- Two-panel axial: CT | PSMA PET, 18F tracer
- slice position z = -462 mm
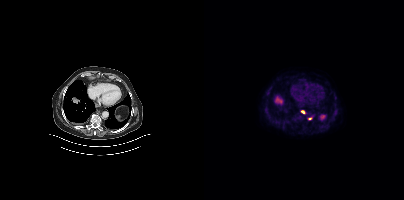
Findings: Coordinates are pixels of the whole 404×200 image, on the PET (right) panel. Small PSMA-avid foci (2 to 4 PET voxels across) near (center x, center y): (302, 112) | (309, 118).